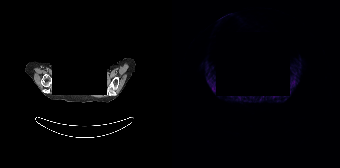
{"modality":"PSMA PET/CT","view":"axial","tracer":"[68Ga]Ga-PSMA-11","image_size":[340,168],"boxes_on":"pet_panel","coord_format":"x0,y0,x1,y1","deidentification":"head region blanked (face removed)","psma_avid_lesions":false}